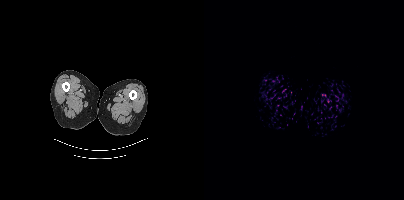
Findings: No PSMA-avid tumor lesions on this slice.
- Two-panel axial: CT | PSMA PET, [18F]PSMA-1007 tracer
- acquired on Siemens Biograph mCT Flow 20